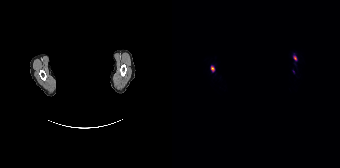
{"image_size":[340,168],"boxes_on":"pet_panel","coord_format":"x0,y0,x1,y1","lesion_bboxes":[[211,66,214,71],[294,56,296,60]],"deidentification":"rectangular block over head set to black","modality":"PSMA PET/CT","view":"axial","tracer":"18F"}